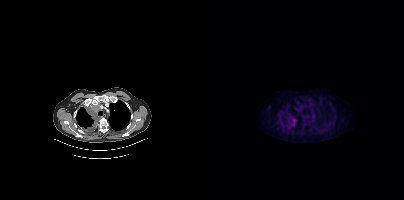
{"modality":"PSMA PET/CT","view":"axial","tracer":"18F","image_size":[404,200],"boxes_on":"pet_panel","coord_format":"x0,y0,x1,y1","lesion_bboxes":[[288,118,296,128]],"small_foci_centers":[[298,109]]}